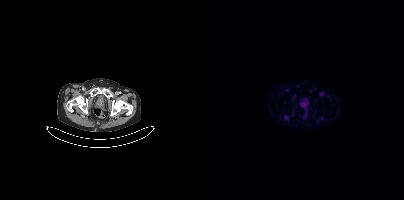
{"image_size":[404,200],"boxes_on":"pet_panel","coord_format":"x0,y0,x1,y1","psma_avid_lesions":false,"modality":"PSMA PET/CT","view":"axial","tracer":"[18F]PSMA-1007"}